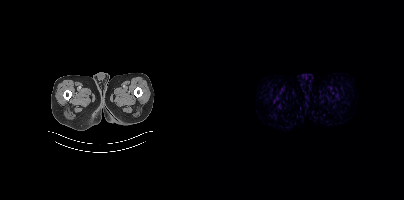
No PSMA-avid tumor lesions on this slice.